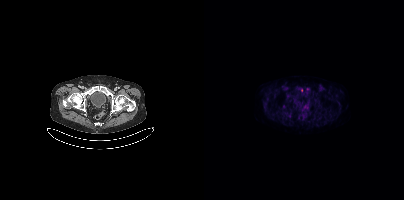
Technique: Paired axial CT (left) and PSMA PET (right), 18F tracer. acquired on Siemens Biograph mCT Flow 20. slice 66 of 387.
Findings: Only PSMA-avid lesion pieces thinner than 2 PET voxels on this slice (not listed).